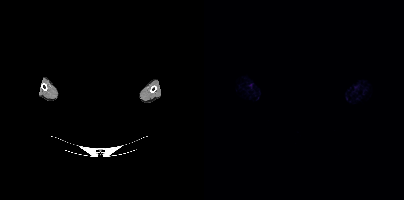
Two-panel axial: CT | PSMA PET, [18F]PSMA-1007 tracer. Acquired on Siemens Biograph mCT Flow 20. Slice position z = -747 mm. PET matrix 200×200, 4.1 mm in-plane voxel size. The face region was removed for patient privacy by blanking a rectangle over the head. This slice has no annotated PSMA-avid lesion.